- Two-panel axial: CT | PSMA PET, 18F tracer
- acquired on GE Discovery 690
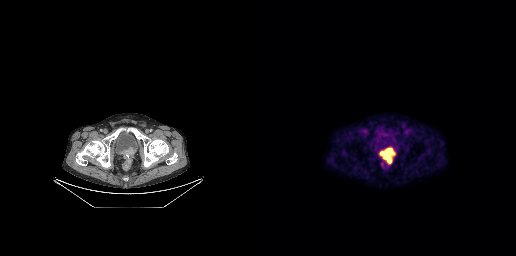
Findings: Coordinates are pixels of the whole 516×256 image, on the PET (right) panel. PSMA-avid tumor lesion bounding box (x0, y0)-(x1, y1): (380, 148)-(394, 164).